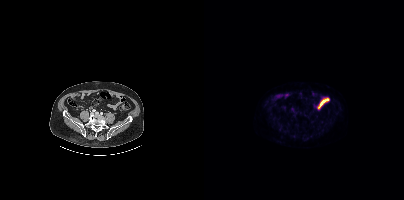
No PSMA-avid tumor lesions on this slice. Left: CT. Right: PSMA PET, same axial level, 18F-PSMA tracer. Slice 158 of 435.